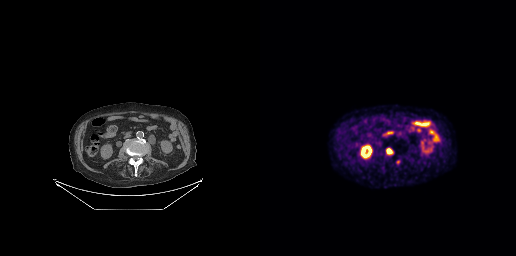
Coordinates are pixels of the whole 516×256 image, on the PET (right) panel. PSMA-avid tumor lesion bounding box (x0, y0)-(x1, y1): (386, 148)-(392, 154).